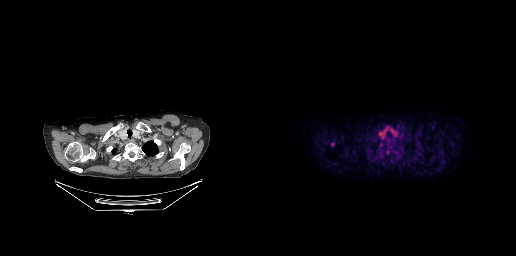
Only PSMA-avid lesion pieces thinner than 2 PET voxels on this slice (not listed). Left: CT. Right: PSMA PET, same axial level, 18F-PSMA tracer.